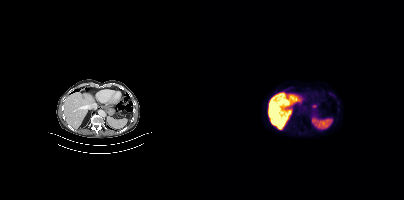
This slice has no annotated PSMA-avid lesion. Two-panel axial: CT | PSMA PET, 18F tracer. PET matrix 200×200, 4.1 mm in-plane voxel size.